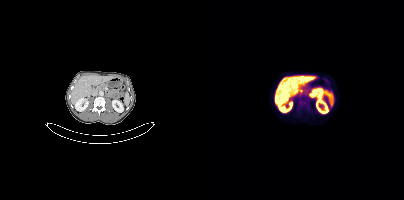
This slice has no annotated PSMA-avid lesion. Left: CT. Right: PSMA PET, same axial level, 18F-PSMA tracer.